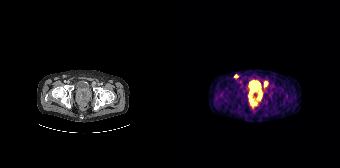
- Paired axial CT (left) and PSMA PET (right), [68Ga]Ga-PSMA-11 tracer
- acquired on Siemens Biograph 64-4R TruePoint
Findings: Coordinates are pixels of the whole 340×168 image, on the PET (right) panel. PSMA-avid tumor lesion bounding boxes (x0,y0,x1,y1): [249,89,257,105]; [257,91,261,100]; [264,81,267,86]. Small PSMA-avid focus (2 to 4 PET voxels across) near (center x, center y): (235, 76).